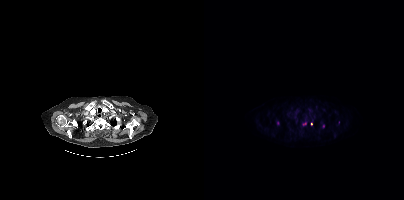
Coordinates are pixels of the whole 404×200 image, on the PET (right) panel. (showing 2 of 3 foci) PSMA-avid tumor lesion bounding boxes (x1, y1, x2, y2): x1=303 y1=121 x2=307 y2=125; x1=310 y1=120 x2=312 y2=125.
modality: PSMA PET/CT | tracer: [18F]PSMA-1007 | view: axial | PET matrix: 200×200